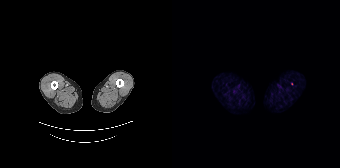
Only PSMA-avid lesion pieces thinner than 2 PET voxels on this slice (not listed). Paired axial CT (left) and PSMA PET (right), 68Ga tracer. Slice position z = -1512 mm.